Paired axial CT (left) and PSMA PET (right), 18F-PSMA tracer.
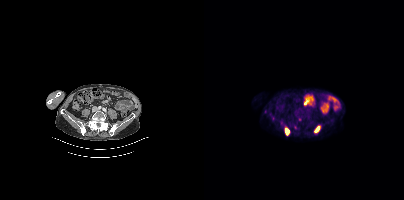
Coordinates are pixels of the whole 404×200 image, on the PET (right) panel. (showing 2 of 5 foci) PSMA-avid tumor lesion bounding boxes (x0, y0)-(x1, y1): (314, 125)-(320, 133) | (285, 127)-(289, 135).